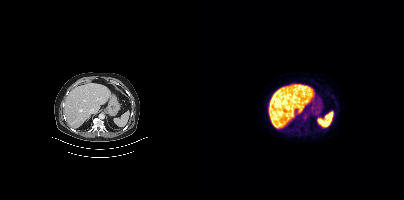
{"modality":"PSMA PET/CT","view":"axial","tracer":"18F-PSMA","image_size":[404,200],"boxes_on":"pet_panel","coord_format":"x0,y0,x1,y1","psma_avid_lesions":false}